Technique: Left: CT. Right: PSMA PET, same axial level, 18F tracer. acquired on Siemens Biograph mCT Flow 20. slice position z = -36 mm.
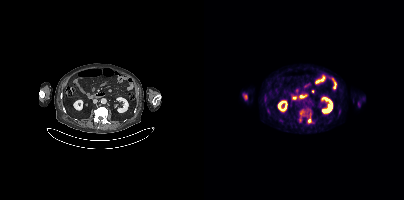
Findings: Coordinates are pixels of the whole 404×200 image, on the PET (right) panel. (showing 2 of 6 foci) PSMA-avid tumor lesion bounding box (x1, y1, x2, y2): x1=308 y1=117 x2=311 y2=122. Small PSMA-avid focus (2 to 4 PET voxels across) near (center x, center y): (301, 112).